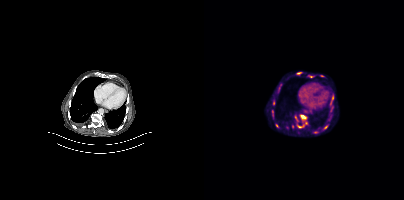
Coordinates are pixels of the whole 404×200 image, on the PET (right) panel. (showing 3 of 5 foci) PSMA-avid tumor lesion bounding box (x1, y1, x2, y2): x1=300 y1=115 x2=306 y2=119. Small PSMA-avid foci (2 to 4 PET voxels across) near (center x, center y): (273, 102); (299, 126).